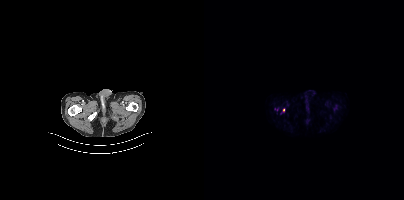
Coordinates are pixels of the whole 404×200 image, on the PET (right) panel. Small PSMA-avid focus (2 to 4 PET voxels across) near (center x, center y): (283, 109).